Paired axial CT (left) and PSMA PET (right), [68Ga]Ga-PSMA-11 tracer. Acquired on Siemens Biograph mCT Flow 20.
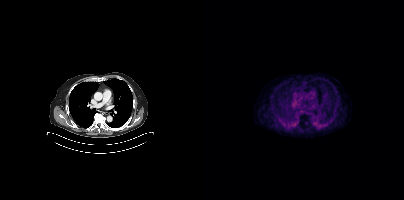
Coordinates are pixels of the whole 404×200 image, on the PET (right) panel. Small PSMA-avid focus (2 to 4 PET voxels across) near (center x, center y): (306, 122).